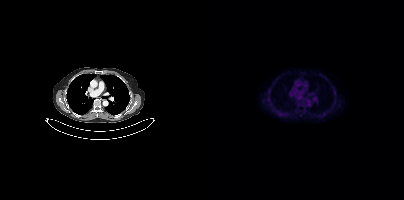
No tumor lesions annotated on this slice.